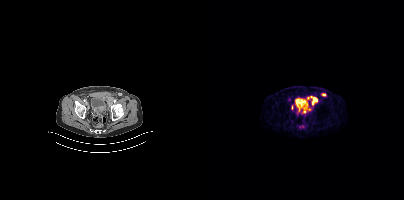
Left: CT. Right: PSMA PET, same axial level, 68Ga tracer. Acquired on Siemens Biograph mCT Flow 20. PET matrix 200×200, 4.1 mm in-plane voxel size. Coordinates are pixels of the whole 404×200 image, on the PET (right) panel. (showing 5 of 6 foci) PSMA-avid tumor lesion bounding boxes (x0,y0,x1,y1): [311,96,317,104]; [304,108,310,112]; [291,105,292,109]. Small PSMA-avid foci (2 to 4 PET voxels across) near (center x, center y): (323, 94); (299, 109).